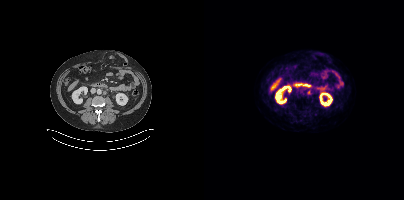
Coordinates are pixels of the whole 404×200 image, on the PET (right) panel. PSMA-avid tumor lesion bounding box (x0,y0,x1,y1): [307,89,311,94].
modality: PSMA PET/CT | tracer: [18F]PSMA-1007 | view: axial | PET matrix: 200×200